modality: PSMA PET/CT | tracer: [18F]PSMA-1007 | view: axial
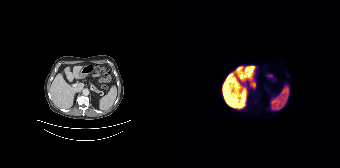
No tumor lesions annotated on this slice.